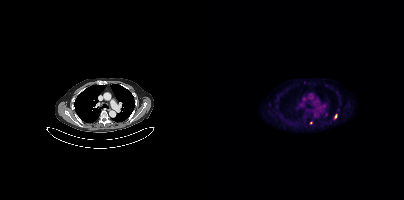
modality: PSMA PET/CT | tracer: 18F | view: axial
Coordinates are pixels of the whole 404×200 image, on the PET (right) panel. (showing 2 of 3 foci) Small PSMA-avid foci (2 to 4 PET voxels across) near (center x, center y): (335, 116) / (311, 122).